de-identification: face masked with black rectangle | modality: PSMA PET/CT | tracer: [18F]PSMA-1007 | view: axial
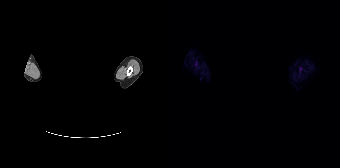
This slice has no annotated PSMA-avid lesion.